Technique: Paired axial CT (left) and PSMA PET (right), [18F]PSMA-1007 tracer. acquired on Siemens Biograph mCT Flow 20. PET matrix 200×200, 4.1 mm in-plane voxel size.
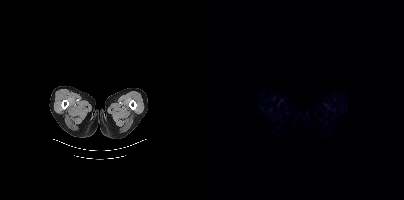
Findings: Negative for PSMA-avid disease on this slice.